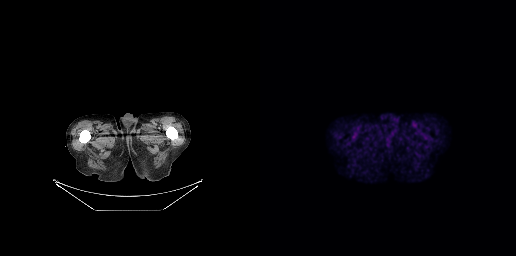
{"modality":"PSMA PET/CT","view":"axial","tracer":"18F-PSMA","image_size":[516,256],"boxes_on":"pet_panel","coord_format":"x0,y0,x1,y1","psma_avid_lesions":false}